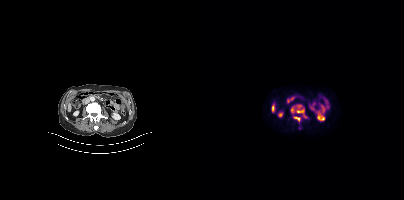
Paired axial CT (left) and PSMA PET (right), [18F]PSMA-1007 tracer. PET matrix 200×200, 4.1 mm in-plane voxel size. Coordinates are pixels of the whole 404×200 image, on the PET (right) panel. (showing 2 of 3 foci) PSMA-avid tumor lesion bounding boxes (x0,y0,x1,y1): [291,104,306,117], [293,116,300,122].